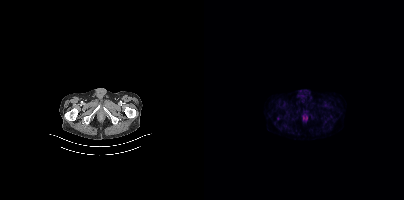
{"image_size":[404,200],"boxes_on":"pet_panel","coord_format":"x0,y0,x1,y1","psma_avid_lesions":false,"modality":"PSMA PET/CT","view":"axial","tracer":"18F-PSMA"}